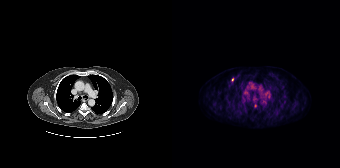
Findings: Coordinates are pixels of the whole 340×168 image, on the PET (right) panel. (showing 1 of 2 foci) Small PSMA-avid focus (2 to 4 PET voxels across) near (center x, center y): (232, 79).
Technique: Left: CT. Right: PSMA PET, same axial level, 18F tracer. PET matrix 168×168, 4.1 mm in-plane voxel size.